modality: PSMA PET/CT | tracer: [68Ga]Ga-PSMA-11 | view: axial
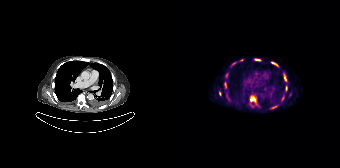
Coordinates are pixels of the whole 340×168 image, on the PET (right) panel. PSMA-avid tumor lesion bounding boxes (x1, y1, x2, y2): x1=250 y1=96 x2=259 y2=106 / x1=283 y1=72 x2=286 y2=81 / x1=273 y1=62 x2=278 y2=67 / x1=254 y1=59 x2=260 y2=60 / x1=224 y1=82 x2=226 y2=87 / x1=285 y1=86 x2=287 y2=90 / x1=272 y1=106 x2=276 y2=108. Small PSMA-avid foci (2 to 4 PET voxels across) near (center x, center y): (220, 93) / (226, 74) / (282, 98) / (241, 59) / (233, 63).